- Two-panel axial: CT | PSMA PET, 18F-PSMA tracer
- slice 294 of 421
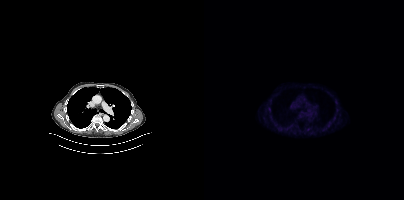
Findings: Negative for PSMA-avid disease on this slice.